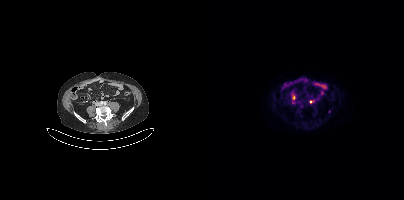
Technique: Left: CT. Right: PSMA PET, same axial level, [18F]PSMA-1007 tracer. acquired on Siemens Biograph mCT Flow 20.
Findings: Coordinates are pixels of the whole 404×200 image, on the PET (right) panel. Small PSMA-avid foci (2 to 4 PET voxels across) near (center x, center y): (293, 97), (310, 101).